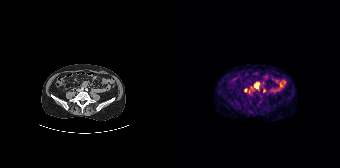
- Left: CT. Right: PSMA PET, same axial level, 68Ga tracer
- acquired on Siemens Biograph 64-4R TruePoint
- slice position z = -614 mm
- PET matrix 168×168, 4.1 mm in-plane voxel size
Findings: Coordinates are pixels of the whole 340×168 image, on the PET (right) panel. PSMA-avid tumor lesion bounding box (x1, y1, x2, y2): x1=254 y1=82 x2=259 y2=88. Small PSMA-avid focus (2 to 4 PET voxels across) near (center x, center y): (245, 90).